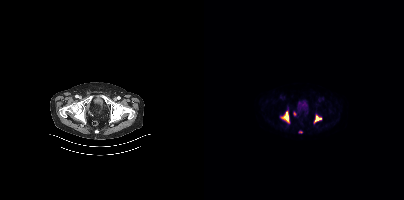
Coordinates are pixels of the whole 404×200 image, on the PET (right) panel. PSMA-avid tumor lesion bounding boxes (x0, y0)-(x1, y1): (282, 111)-(289, 122) | (315, 115)-(321, 121). Small PSMA-avid foci (2 to 4 PET voxels across) near (center x, center y): (294, 114) | (300, 131).